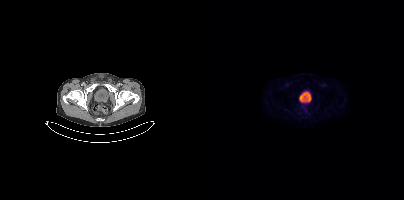
No PSMA-avid tumor lesions on this slice. Two-panel axial: CT | PSMA PET, [18F]PSMA-1007 tracer. Slice 63 of 448.